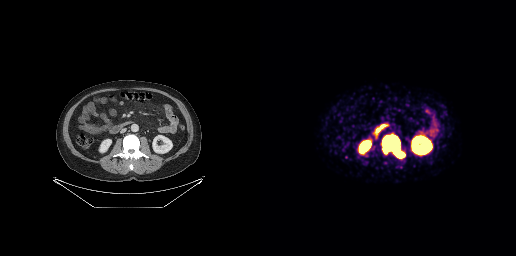
Coordinates are pixels of the whole 516×256 image, on the PET (right) panel. PSMA-avid tumor lesion bounding box (x1, y1, x2, y2): x1=382 y1=135 x2=404 y2=157.